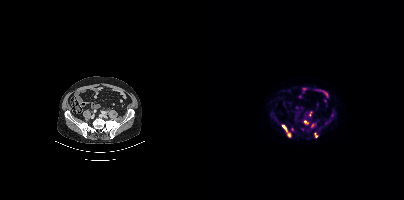
Findings: Coordinates are pixels of the whole 404×200 image, on the PET (right) panel. (showing 6 of 7 foci) PSMA-avid tumor lesion bounding boxes (x0, y0)-(x1, y1): (282, 125)-(291, 137); (314, 133)-(317, 137); (304, 120)-(308, 123). Small PSMA-avid foci (2 to 4 PET voxels across) near (center x, center y): (292, 129); (309, 114); (312, 125).
Technique: Left: CT. Right: PSMA PET, same axial level, 18F tracer. slice 127 of 417.